Technique: Paired axial CT (left) and PSMA PET (right), [18F]PSMA-1007 tracer. slice position z = -874 mm. PET matrix 200×200, 4.1 mm in-plane voxel size.
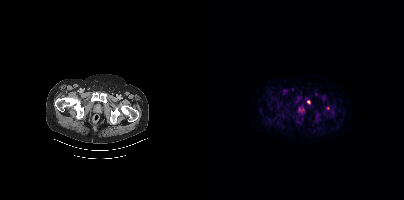
Findings: Coordinates are pixels of the whole 404×200 image, on the PET (right) panel. Small PSMA-avid foci (2 to 4 PET voxels across) near (center x, center y): (308, 101), (327, 108).